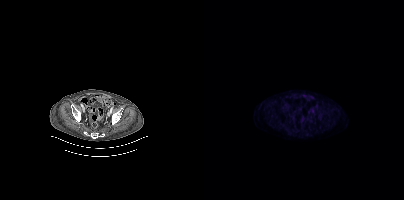
Negative for PSMA-avid disease on this slice.